- Left: CT. Right: PSMA PET, same axial level, 18F tracer
- slice 119 of 411
- PET matrix 200×200, 4.1 mm in-plane voxel size
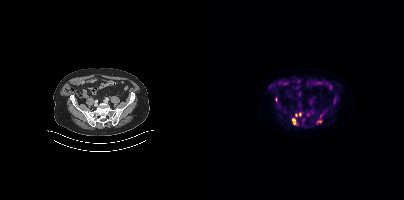
Findings: Coordinates are pixels of the whole 404×200 image, on the PET (right) panel. (showing 6 of 7 foci) PSMA-avid tumor lesion bounding boxes (x0,y0,x1,y1): [292,118,296,124]; [317,120,321,123]. Small PSMA-avid foci (2 to 4 PET voxels across) near (center x, center y): (300, 114); (296, 115); (276, 99); (320, 116).